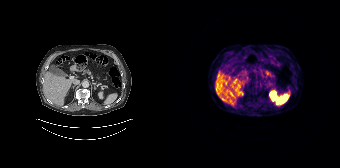
{"modality":"PSMA PET/CT","view":"axial","tracer":"68Ga","image_size":[340,168],"boxes_on":"pet_panel","coord_format":"x0,y0,x1,y1","psma_avid_lesions":false}